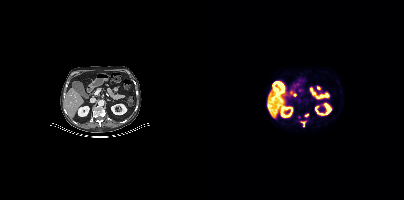
Coordinates are pixels of the whole 404×200 image, on the PET (right) panel. PSMA-avid tumor lesion bounding box (x0,y0,x1,y1): [301,121,305,126]. Small PSMA-avid focus (2 to 4 PET voxels across) near (center x, center y): (306, 115).